Two-panel axial: CT | PSMA PET, 68Ga tracer. PET matrix 200×200, 4.1 mm in-plane voxel size.
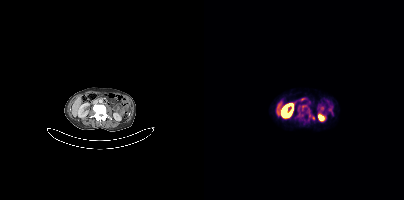
Coordinates are pixels of the whole 404×200 image, on the PET (right) panel. PSMA-avid tumor lesion bounding boxes:
| # | x0 | y0 | x1 | y1 |
|---|---|---|---|---|
| 1 | 308 | 112 | 310 | 117 |
Small PSMA-avid focus (2 to 4 PET voxels across) near (center x, center y): (313, 117).